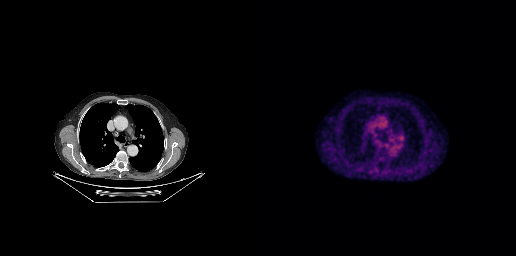
Technique: Paired axial CT (left) and PSMA PET (right), [18F]PSMA-1007 tracer. acquired on GE Discovery 690. PET matrix 256×256, 2.7 mm in-plane voxel size.
Findings: Coordinates are pixels of the whole 516×256 image, on the PET (right) panel. Small PSMA-avid focus (2 to 4 PET voxels across) near (center x, center y): (375, 134).